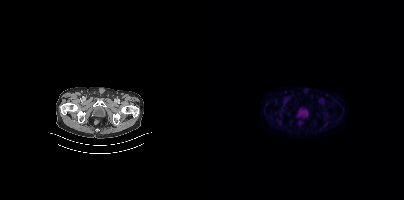
This slice has no annotated PSMA-avid lesion.
modality: PSMA PET/CT | tracer: 18F-PSMA | view: axial | PET matrix: 200×200